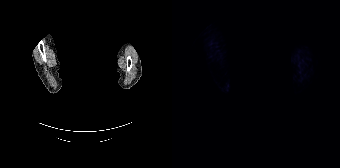
Negative for PSMA-avid disease on this slice.
modality: PSMA PET/CT | tracer: 18F | view: axial | PET matrix: 168×168 | deidentification: head region blanked (face removed)